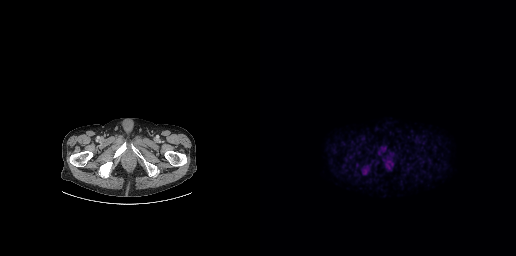
modality: PSMA PET/CT | tracer: 18F | view: axial | PET matrix: 256×256
Coordinates are pixels of the whole 516×256 image, on the PET (right) panel. PSMA-avid tumor lesion bounding box (x1, y1, x2, y2): x1=361 y1=165 x2=368 y2=174.